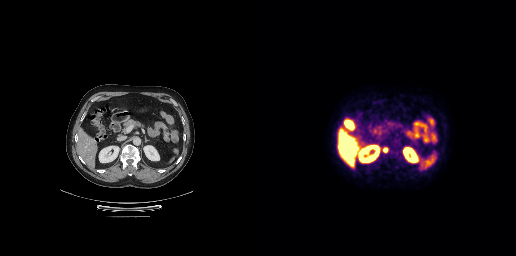
{"modality":"PSMA PET/CT","view":"axial","tracer":"18F","image_size":[516,256],"boxes_on":"pet_panel","coord_format":"x0,y0,x1,y1","lesion_bboxes":[[383,147,387,152]]}